modality: PSMA PET/CT | tracer: 68Ga-PSMA | view: axial | PET matrix: 256×256
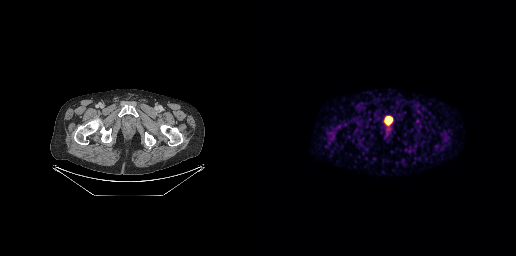
Negative for PSMA-avid disease on this slice.